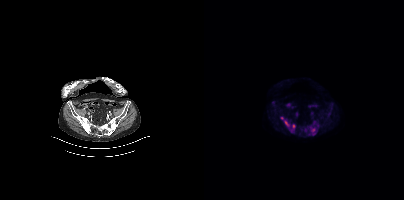
Left: CT. Right: PSMA PET, same axial level, 18F tracer. Acquired on Siemens Biograph mCT Flow 20. PET matrix 200×200, 4.1 mm in-plane voxel size.
Coordinates are pixels of the whole 404×200 image, on the PET (right) panel. PSMA-avid tumor lesion bounding boxes:
| # | x0 | y0 | x1 | y1 |
|---|---|---|---|---|
| 1 | 281 | 117 | 289 | 126 |
| 2 | 311 | 129 | 315 | 134 |
| 3 | 313 | 120 | 317 | 124 |
| 4 | 290 | 124 | 294 | 130 |